Facial anatomy redacted by setting a rectangular region of the head to black. Two-panel axial: CT | PSMA PET, [18F]PSMA-1007 tracer.
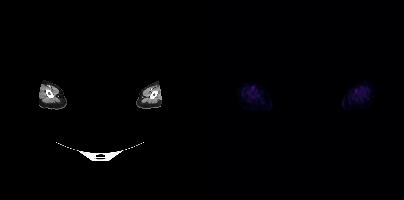
No tumor lesions annotated on this slice.